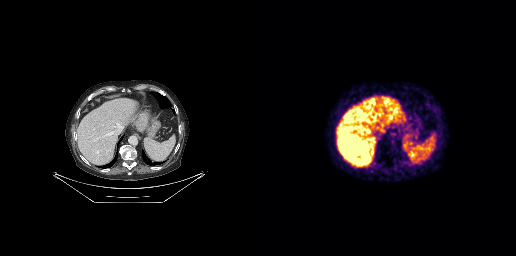
Technique: Left: CT. Right: PSMA PET, same axial level, 68Ga-PSMA tracer. PET matrix 256×256, 2.7 mm in-plane voxel size.
Findings: No PSMA-avid tumor lesions on this slice.